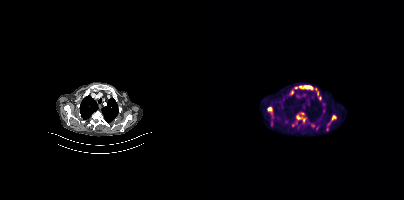
Paired axial CT (left) and PSMA PET (right), 18F tracer. Slice position z = -1040 mm. PET matrix 200×200, 4.1 mm in-plane voxel size. Coordinates are pixels of the whole 404×200 image, on the PET (right) panel. (showing 7 of 9 foci) PSMA-avid tumor lesion bounding boxes (x1, y1, x2, y2): x1=296 y1=112 x2=306 y2=122; x1=299 y1=85 x2=312 y2=89; x1=267 y1=107 x2=272 y2=114; x1=270 y1=118 x2=274 y2=126; x1=326 y1=124 x2=330 y2=131; x1=291 y1=123 x2=294 y2=127; x1=288 y1=92 x2=293 y2=95.